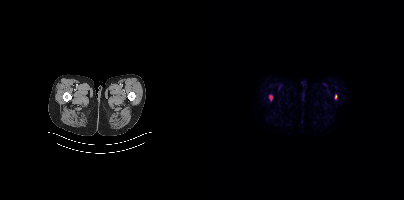
Technique: Left: CT. Right: PSMA PET, same axial level, 18F-PSMA tracer. acquired on Siemens Biograph mCT Flow 20. slice 32 of 429. PET matrix 200×200, 4.1 mm in-plane voxel size.
Findings: Coordinates are pixels of the whole 404×200 image, on the PET (right) panel. PSMA-avid tumor lesion bounding box (x0, y0)-(x1, y1): (269, 95)-(272, 99). Small PSMA-avid focus (2 to 4 PET voxels across) near (center x, center y): (335, 96).